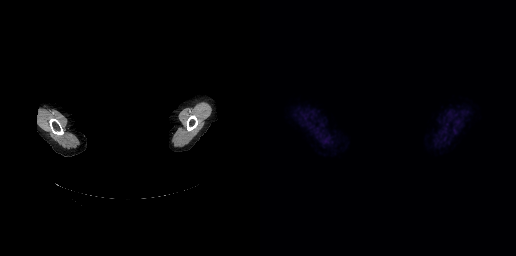
{"modality":"PSMA PET/CT","view":"axial","tracer":"18F","image_size":[516,256],"boxes_on":"pet_panel","coord_format":"x0,y0,x1,y1","psma_avid_lesions":false,"de-identification":"rectangular block over head set to black"}